Left: CT. Right: PSMA PET, same axial level, 18F-PSMA tracer. Acquired on GE Discovery 690. Slice position z = -310 mm.
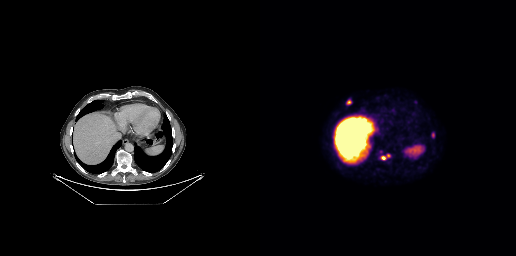
Coordinates are pixels of the whole 516×256 image, on the PET (right) panel. PSMA-avid tumor lesion bounding boxes:
| # | x0 | y0 | x1 | y1 |
|---|---|---|---|---|
| 1 | 381 | 154 | 390 | 160 |
| 2 | 346 | 99 | 351 | 104 |
| 3 | 432 | 132 | 434 | 137 |